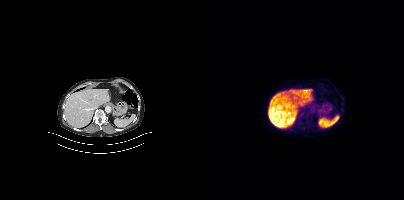
{"image_size":[404,200],"boxes_on":"pet_panel","coord_format":"x0,y0,x1,y1","psma_avid_lesions":false,"modality":"PSMA PET/CT","view":"axial","tracer":"18F"}